modality: PSMA PET/CT | tracer: 18F | view: axial | PET matrix: 256×256
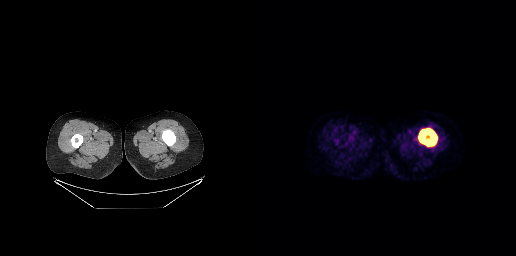
Coordinates are pixels of the whole 516×256 image, on the PET (right) panel. PSMA-avid tumor lesion bounding box (x0,y0,x1,y1): [418,128,437,146].